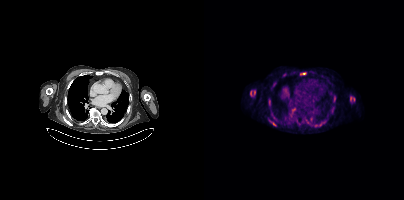
Findings: Coordinates are pixels of the whole 404×200 image, on the PET (right) panel. (showing 7 of 8 foci) PSMA-avid tumor lesion bounding boxes (x0, y0)-(x1, y1): (250, 90)-(255, 96) / (350, 96)-(355, 101) / (319, 122)-(323, 126) / (300, 72)-(306, 74) / (270, 121)-(276, 125) / (268, 100)-(270, 104). Small PSMA-avid focus (2 to 4 PET voxels across) near (center x, center y): (334, 96).
Technique: Left: CT. Right: PSMA PET, same axial level, 18F-PSMA tracer. acquired on Siemens Biograph mCT Flow 20. PET matrix 200×200, 4.1 mm in-plane voxel size.